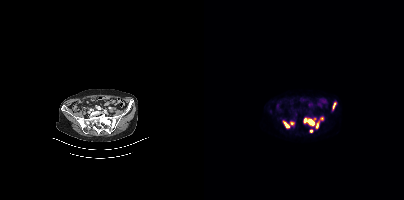
Coordinates are pixels of the whole 404×200 image, on the PET (right) panel. PSMA-avid tumor lesion bounding boxes (x0, y0)-(x1, y1): (303, 118)-(319, 127) / (283, 121)-(289, 128) / (333, 103)-(335, 108). Small PSMA-avid foci (2 to 4 PET voxels across) near (center x, center y): (291, 123) / (311, 131) / (321, 118).